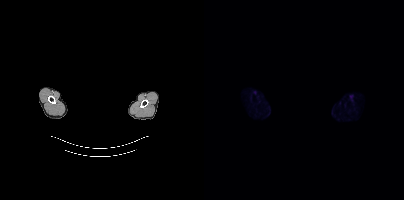
{"modality":"PSMA PET/CT","view":"axial","tracer":"18F","image_size":[404,200],"boxes_on":"pet_panel","coord_format":"x0,y0,x1,y1","psma_avid_lesions":false,"deidentification":"rectangular block over head set to black"}